Paired axial CT (left) and PSMA PET (right), [18F]PSMA-1007 tracer. Slice 246 of 395.
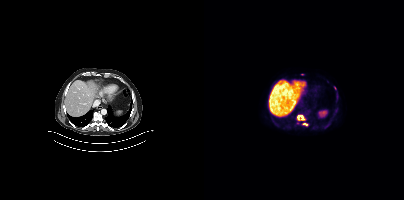
Coordinates are pixels of the whole 404×200 image, on the PET (right) panel. (showing 3 of 4 foci) PSMA-avid tumor lesion bounding boxes (x0, y0)-(x1, y1): (297, 115)-(305, 120); (302, 123)-(307, 125). Small PSMA-avid focus (2 to 4 PET voxels across) near (center x, center y): (302, 74).